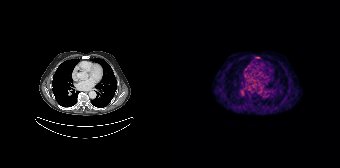
{"modality":"PSMA PET/CT","view":"axial","tracer":"68Ga","image_size":[340,168],"boxes_on":"pet_panel","coord_format":"x0,y0,x1,y1","partial":true,"lesion_bboxes":[[255,57,259,58]]}